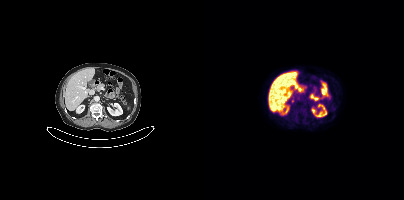
{"image_size":[404,200],"boxes_on":"pet_panel","coord_format":"x0,y0,x1,y1","lesion_bboxes":[],"small_foci_centers":[[293,100]],"modality":"PSMA PET/CT","view":"axial","tracer":"18F-PSMA"}